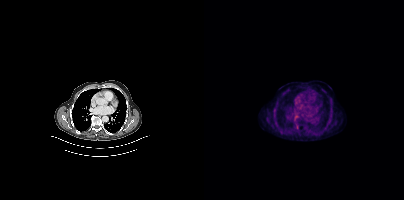
Only PSMA-avid lesion pieces thinner than 2 PET voxels on this slice (not listed).